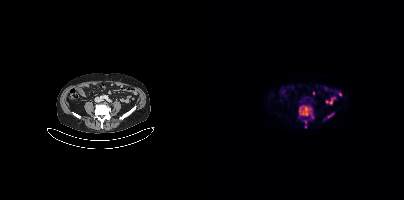
{"modality":"PSMA PET/CT","view":"axial","tracer":"18F","image_size":[404,200],"boxes_on":"pet_panel","coord_format":"x0,y0,x1,y1","lesion_bboxes":[[299,105,313,118],[327,113,334,118]],"small_foci_centers":[[305,122],[305,126]]}